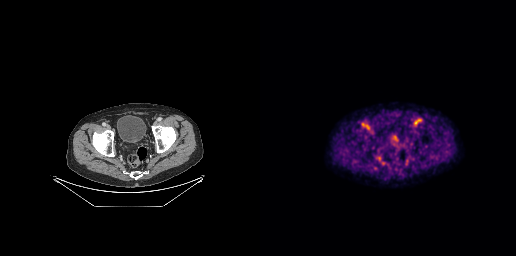
{"image_size":[516,256],"boxes_on":"pet_panel","coord_format":"x0,y0,x1,y1","lesion_bboxes":[],"small_foci_centers":[[383,163]],"modality":"PSMA PET/CT","view":"axial","tracer":"18F-PSMA"}